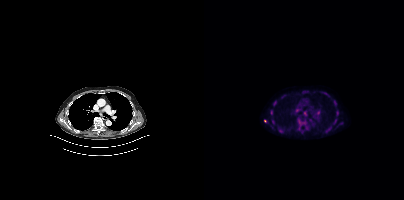
Two-panel axial: CT | PSMA PET, 18F tracer. Slice position z = -377 mm.
Coordinates are pixels of the whole 404×200 image, on the PET (right) panel. PSMA-avid tumor lesion bounding boxes (partial; 1 more focus not listed):
| # | x0 | y0 | x1 | y1 |
|---|---|---|---|---|
| 1 | 298 | 118 | 305 | 123 |
| 2 | 336 | 111 | 338 | 115 |
| 3 | 334 | 100 | 336 | 105 |
| 4 | 274 | 101 | 276 | 105 |
| 5 | 271 | 110 | 272 | 114 |
Small PSMA-avid foci (2 to 4 PET voxels across) near (center x, center y): (265, 120); (273, 121).